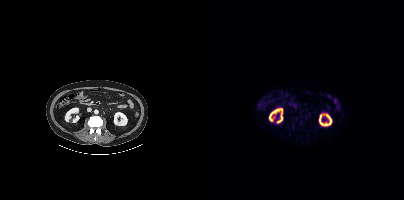
This slice has no annotated PSMA-avid lesion.
modality: PSMA PET/CT | tracer: 18F-PSMA | view: axial | PET matrix: 200×200